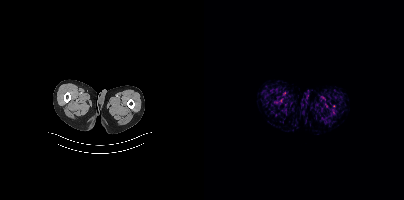
{"modality":"PSMA PET/CT","view":"axial","tracer":"18F","image_size":[404,200],"boxes_on":"pet_panel","coord_format":"x0,y0,x1,y1","psma_avid_lesions":false}